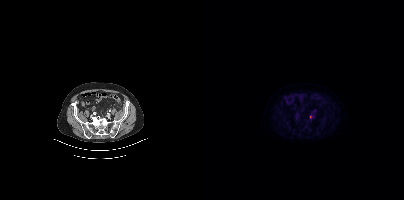
Coordinates are pixels of the whole 404×200 image, on the PET (right) panel. (showing 1 of 2 foci) Small PSMA-avid focus (2 to 4 PET voxels across) near (center x, center y): (310, 116).